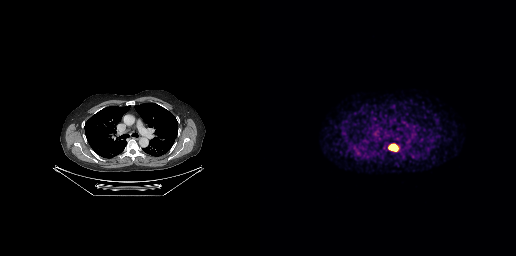
Coordinates are pixels of the whole 516×256 image, on the PET (right) panel. PSMA-avid tumor lesion bounding boxes:
| # | x0 | y0 | x1 | y1 |
|---|---|---|---|---|
| 1 | 388 | 143 | 398 | 151 |
Paired axial CT (left) and PSMA PET (right), 68Ga tracer. Slice position z = -398 mm.